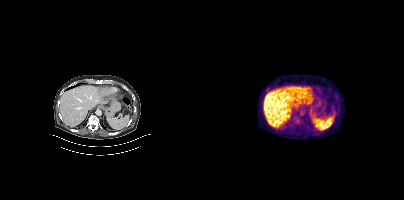
No tumor lesions annotated on this slice.